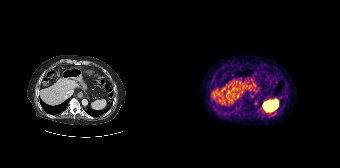
Negative for PSMA-avid disease on this slice.
modality: PSMA PET/CT | tracer: 68Ga-PSMA | view: axial | PET matrix: 168×168